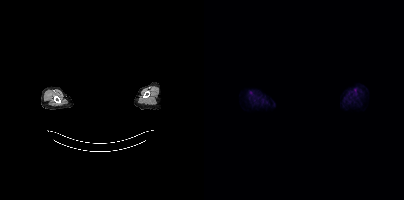
Head region blanked for anonymization (face removed).
No PSMA-avid tumor lesions on this slice.